Left: CT. Right: PSMA PET, same axial level, 18F-PSMA tracer. Acquired on Siemens Biograph mCT Flow 20. Slice position z = -1240 mm.
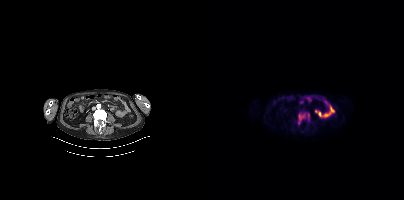
Coordinates are pixels of the whole 404×200 image, on the PET (right) panel. PSMA-avid tumor lesion bounding box (x1, y1, x2, y2): x1=297 y1=111 x2=310 y2=124.